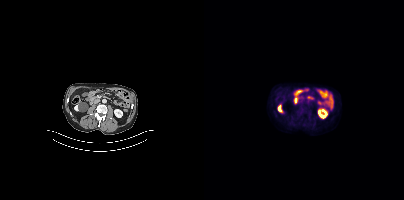
Findings: Coordinates are pixels of the whole 404×200 image, on the PET (right) panel. Small PSMA-avid focus (2 to 4 PET voxels across) near (center x, center y): (297, 111).
Technique: Left: CT. Right: PSMA PET, same axial level, 18F-PSMA tracer. acquired on Siemens Biograph mCT Flow 20. PET matrix 200×200, 4.1 mm in-plane voxel size.